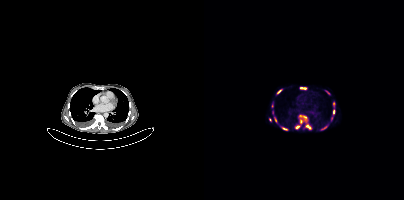
{"image_size":[404,200],"boxes_on":"pet_panel","coord_format":"x0,y0,x1,y1","partial":true,"lesion_bboxes":[[299,115,306,120],[306,124,311,129],[300,87,306,89],[295,125,299,128],[282,127,287,130],[300,119,302,123],[277,90,281,93],[333,102,334,106],[322,126,326,129]],"small_foci_centers":[[333,111],[327,92],[331,118],[275,120],[272,111]],"modality":"PSMA PET/CT","view":"axial","tracer":"68Ga-PSMA"}